modality: PSMA PET/CT | tracer: [18F]PSMA-1007 | view: axial
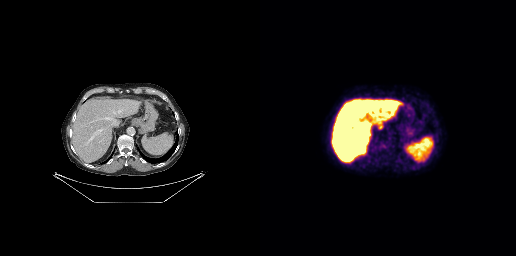
Negative for PSMA-avid disease on this slice.